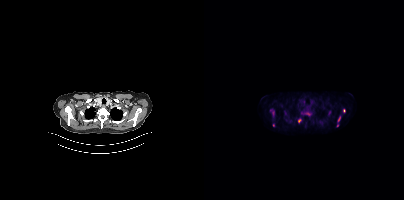
Coordinates are pixels of the whole 404×200 image, on the PET (right) panel. (showing 7 of 9 foci) PSMA-avid tumor lesion bounding box (x1, y1, x2, y2): x1=338 y1=116 x2=340 y2=121. Small PSMA-avid foci (2 to 4 PET voxels across) near (center x, center y): (344, 110) | (299, 120) | (273, 125) | (337, 125) | (329, 112) | (285, 113).